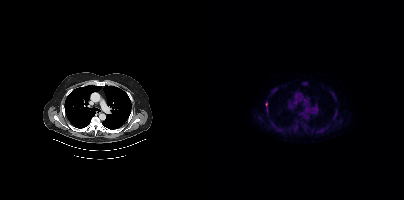
Coordinates are pixels of the whole 404×200 image, on the PET (right) panel. (showing 10 of 11 foci) PSMA-avid tumor lesion bounding boxes (x0, y0)-(x1, y1): (269, 119)-(277, 129); (294, 119)-(301, 128); (320, 126)-(328, 133); (303, 81)-(307, 86); (302, 125)-(305, 129); (334, 111)-(338, 115). Small PSMA-avid foci (2 to 4 PET voxels across) near (center x, center y): (273, 89); (334, 97); (267, 110); (266, 104).